- Two-panel axial: CT | PSMA PET, 18F tracer
- slice position z = -793 mm
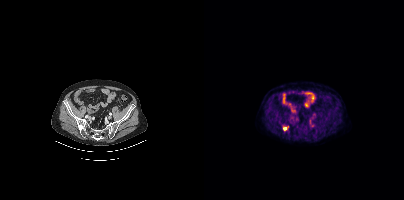
Findings: Coordinates are pixels of the whole 404×200 image, on the PET (right) panel. PSMA-avid tumor lesion bounding box (x0, y0)-(x1, y1): (283, 126)-(288, 130).